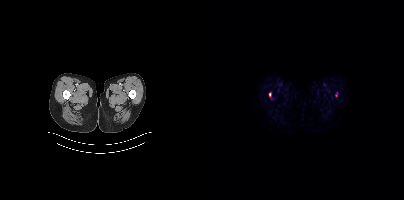
Two-panel axial: CT | PSMA PET, [18F]PSMA-1007 tracer. Acquired on Siemens Biograph mCT Flow 20. Coordinates are pixels of the whole 404×200 image, on the PET (right) panel. (showing 1 of 3 foci) Small PSMA-avid focus (2 to 4 PET voxels across) near (center x, center y): (270, 94).